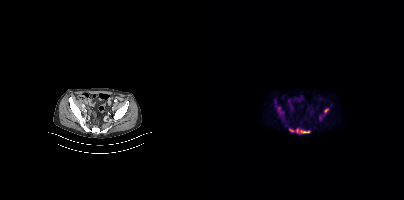
{"modality":"PSMA PET/CT","view":"axial","tracer":"18F-PSMA","image_size":[404,200],"boxes_on":"pet_panel","coord_format":"x0,y0,x1,y1","partial":true,"lesion_bboxes":[[300,130,309,133],[278,107,281,113],[289,129,293,131]],"small_foci_centers":[[297,130],[326,110]]}